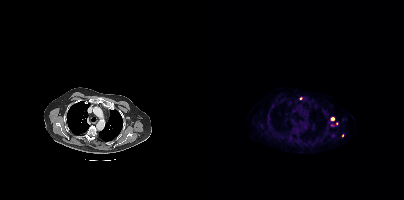
Left: CT. Right: PSMA PET, same axial level, [18F]PSMA-1007 tracer. Acquired on Siemens Biograph mCT Flow 20. Coordinates are pixels of the whole 404×200 image, on the PET (right) panel. (showing 3 of 4 foci) Small PSMA-avid foci (2 to 4 PET voxels across) near (center x, center y): (332, 118) | (342, 135) | (300, 98).